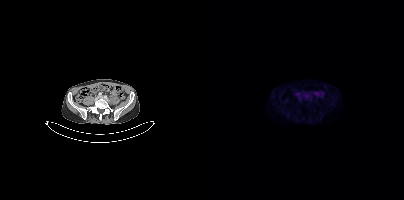
{"modality":"PSMA PET/CT","view":"axial","tracer":"18F-PSMA","image_size":[404,200],"boxes_on":"pet_panel","coord_format":"x0,y0,x1,y1","psma_avid_lesions":false}